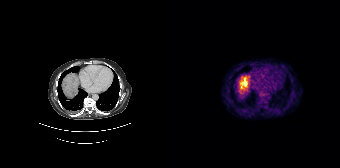
{"image_size":[340,168],"boxes_on":"pet_panel","coord_format":"x0,y0,x1,y1","lesion_bboxes":[[240,78,247,88]],"modality":"PSMA PET/CT","view":"axial","tracer":"68Ga"}